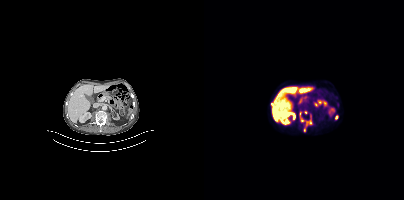
{"modality":"PSMA PET/CT","view":"axial","tracer":"18F-PSMA","image_size":[404,200],"boxes_on":"pet_panel","coord_format":"x0,y0,x1,y1","lesion_bboxes":[[299,111,312,131]],"small_foci_centers":[[336,117]]}